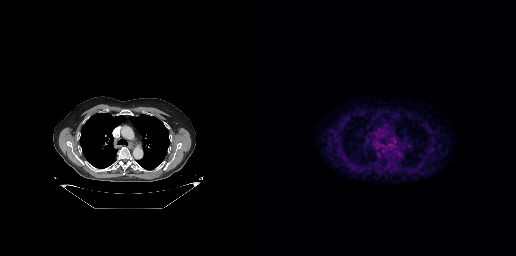
No PSMA-avid tumor lesions on this slice.